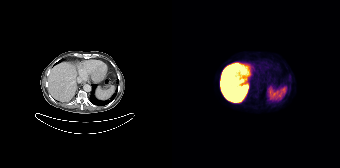
{"image_size":[340,168],"boxes_on":"pet_panel","coord_format":"x0,y0,x1,y1","psma_avid_lesions":false,"modality":"PSMA PET/CT","view":"axial","tracer":"18F-PSMA"}